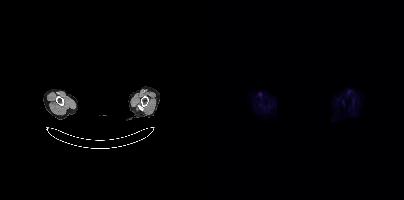
Facial anatomy redacted by setting a rectangular region of the head to black.
No PSMA-avid tumor lesions on this slice.